- Left: CT. Right: PSMA PET, same axial level, [18F]PSMA-1007 tracer
- slice 98 of 385
- PET matrix 200×200, 4.1 mm in-plane voxel size
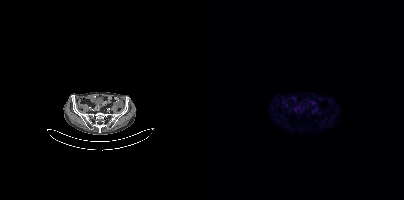
Findings: Negative for PSMA-avid disease on this slice.